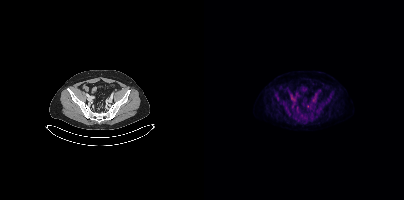
modality: PSMA PET/CT | tracer: 18F-PSMA | view: axial | PET matrix: 200×200
Only PSMA-avid lesion pieces thinner than 2 PET voxels on this slice (not listed).